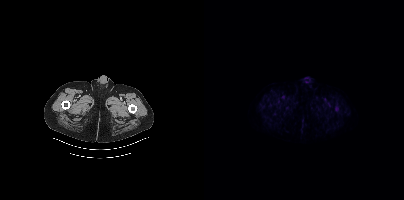
{"modality":"PSMA PET/CT","view":"axial","tracer":"18F-PSMA","image_size":[404,200],"boxes_on":"pet_panel","coord_format":"x0,y0,x1,y1","lesion_bboxes":[[335,107,338,111]]}